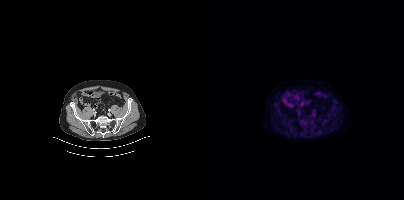
No tumor lesions annotated on this slice. Two-panel axial: CT | PSMA PET, [18F]PSMA-1007 tracer. Acquired on Siemens Biograph mCT Flow 20. Slice position z = -698 mm.